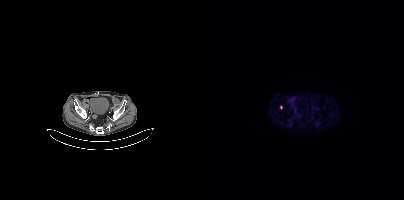
Technique: Left: CT. Right: PSMA PET, same axial level, 18F tracer. slice 84 of 385. PET matrix 200×200, 4.1 mm in-plane voxel size.
Findings: Coordinates are pixels of the whole 404×200 image, on the PET (right) panel. Small PSMA-avid focus (2 to 4 PET voxels across) near (center x, center y): (281, 107).